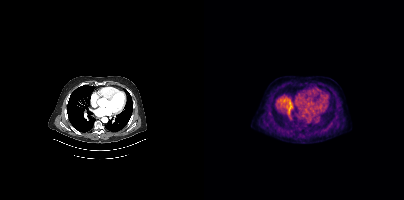
{"modality":"PSMA PET/CT","view":"axial","tracer":"18F-PSMA","image_size":[404,200],"boxes_on":"pet_panel","coord_format":"x0,y0,x1,y1","psma_avid_lesions":false}